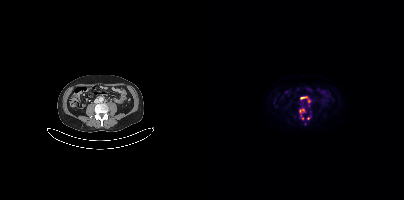
Coordinates are pixels of the whole 404×200 image, on the PET (right) panel. PSMA-avid tumor lesion bounding boxes:
| # | x0 | y0 | x1 | y1 |
|---|---|---|---|---|
| 1 | 300 | 97 | 310 | 102 |
Small PSMA-avid foci (2 to 4 PET voxels across) near (center x, center y): (301, 110); (308, 118); (302, 118).
Two-panel axial: CT | PSMA PET, 18F tracer. PET matrix 200×200, 4.1 mm in-plane voxel size.